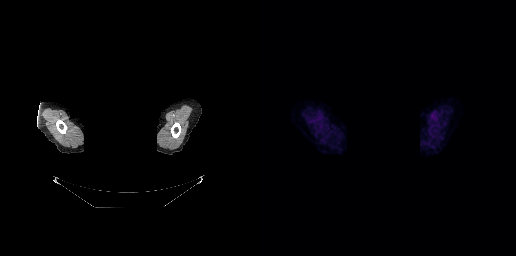
Facial anatomy redacted by setting a rectangular region of the head to black.
No tumor lesions annotated on this slice.